Technique: Paired axial CT (left) and PSMA PET (right), 68Ga-PSMA tracer. PET matrix 256×256, 2.7 mm in-plane voxel size.
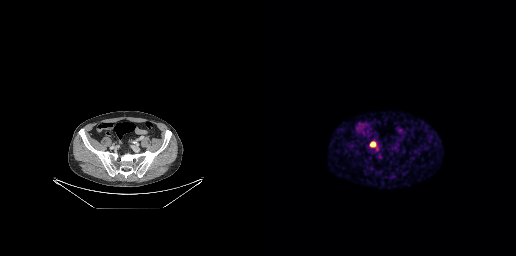
Findings: Coordinates are pixels of the whole 516×256 image, on the PET (right) panel. PSMA-avid tumor lesion bounding box (x0, y0)-(x1, y1): (370, 142)-(375, 146).